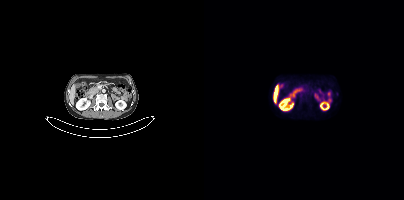
{"modality":"PSMA PET/CT","view":"axial","tracer":"18F","image_size":[404,200],"boxes_on":"pet_panel","coord_format":"x0,y0,x1,y1","lesion_bboxes":[],"small_foci_centers":[[337,93]]}